modality: PSMA PET/CT | tracer: 18F | view: axial | PET matrix: 256×256
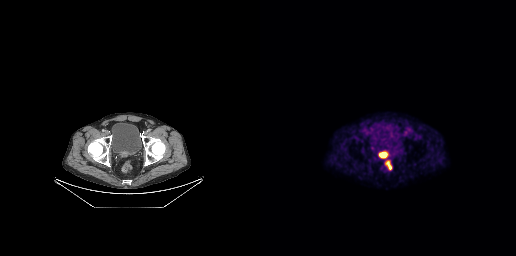
Coordinates are pixels of the whole 516×256 image, on the PET (right) panel. PSMA-avid tumor lesion bounding boxes (x0, y0)-(x1, y1): (385, 160)-(391, 169); (379, 152)-(387, 157).